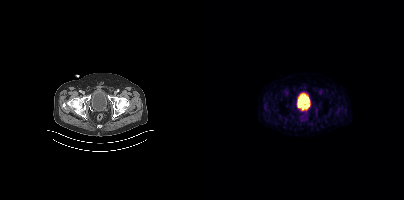
Findings: No tumor lesions annotated on this slice.
- Paired axial CT (left) and PSMA PET (right), 68Ga tracer
- acquired on Siemens Biograph mCT Flow 20
- slice position z = -1496 mm
- PET matrix 200×200, 4.1 mm in-plane voxel size